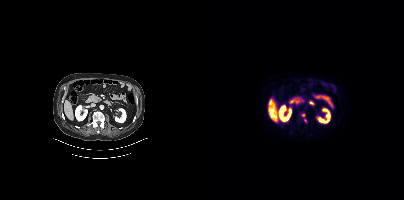
Coordinates are pixels of the whole 404×200 image, on the PET (right) panel. (showing 1 of 2 foci) Small PSMA-avid focus (2 to 4 PET voxels across) near (center x, center y): (303, 115).